Two-panel axial: CT | PSMA PET, [68Ga]Ga-PSMA-11 tracer. Acquired on Siemens Biograph 64-4R TruePoint. PET matrix 168×168, 4.1 mm in-plane voxel size.
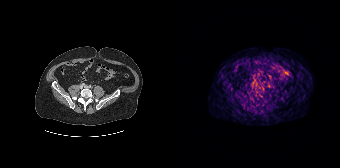
No tumor lesions annotated on this slice.